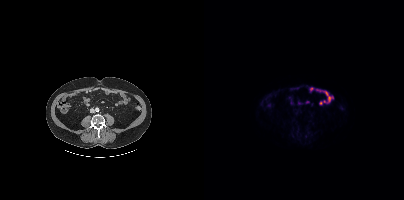
No PSMA-avid tumor lesions on this slice.